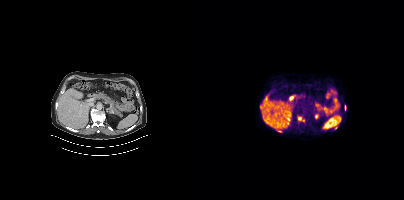
{"modality":"PSMA PET/CT","view":"axial","tracer":"[18F]PSMA-1007","image_size":[404,200],"boxes_on":"pet_panel","coord_format":"x0,y0,x1,y1","partial":true,"lesion_bboxes":[]}